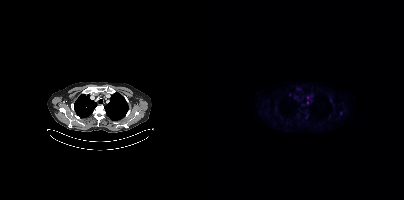
modality: PSMA PET/CT | tracer: 18F-PSMA | view: axial
Coordinates are pixels of the whole 404×200 image, on the PET (right) panel. (showing 4 of 5 foci) PSMA-avid tumor lesion bounding box (x1, y1, x2, y2): x1=305 y1=114 x2=308 y2=118. Small PSMA-avid foci (2 to 4 PET voxels across) near (center x, center y): (307, 97); (307, 102); (340, 113).